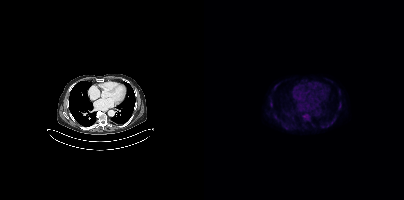
- Left: CT. Right: PSMA PET, same axial level, [18F]PSMA-1007 tracer
Findings: Coordinates are pixels of the whole 404×200 image, on the PET (right) panel. (showing 2 of 3 foci) Small PSMA-avid foci (2 to 4 PET voxels across) near (center x, center y): (271, 104) | (304, 116).